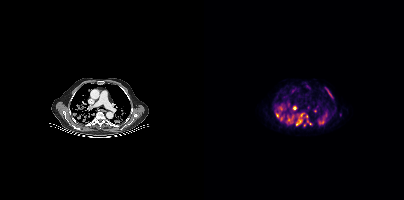
modality: PSMA PET/CT | tracer: 18F | view: axial | PET matrix: 200×200
Coordinates are pixels of the whole 404×200 image, on the PET (right) panel. (showing 12 of 15 foci) PSMA-avid tumor lesion bounding boxes (x0, y0)-(x1, y1): (276, 112)-(283, 120) | (296, 119)-(301, 125) | (326, 88)-(332, 97) | (288, 115)-(293, 120) | (278, 106)-(282, 110) | (292, 106)-(296, 109) | (319, 121)-(323, 123). Small PSMA-avid foci (2 to 4 PET voxels across) near (center x, center y): (301, 114) | (288, 104) | (306, 116) | (310, 123) | (304, 124).